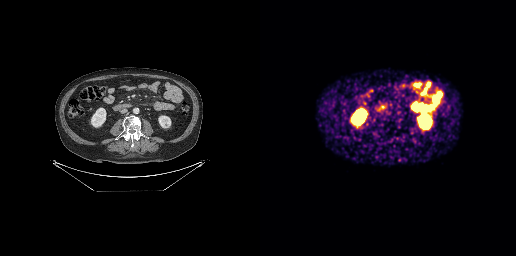
No PSMA-avid tumor lesions on this slice. Left: CT. Right: PSMA PET, same axial level, [68Ga]Ga-PSMA-11 tracer. Slice position z = -753 mm. PET matrix 256×256, 2.7 mm in-plane voxel size.